Left: CT. Right: PSMA PET, same axial level, 18F tracer. Slice position z = 528 mm.
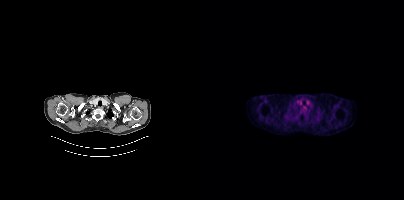
No tumor lesions annotated on this slice.